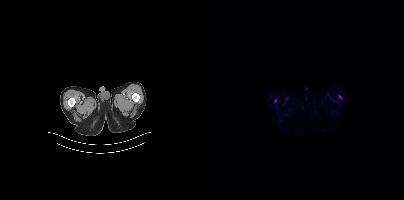
Coordinates are pixels of the whole 404×200 image, on the PET (right) panel. (showing 1 of 2 foci) Small PSMA-avid focus (2 to 4 PET voxels across) near (center x, center y): (275, 100).